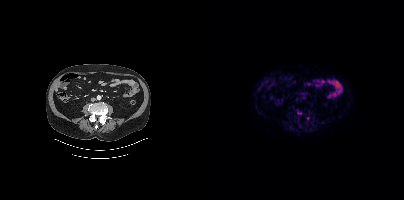
{"modality":"PSMA PET/CT","view":"axial","tracer":"[18F]PSMA-1007","image_size":[404,200],"boxes_on":"pet_panel","coord_format":"x0,y0,x1,y1","partial":true,"lesion_bboxes":[]}